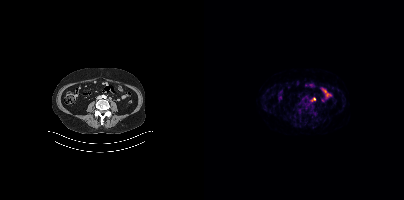
{"modality":"PSMA PET/CT","view":"axial","tracer":"18F-PSMA","image_size":[404,200],"boxes_on":"pet_panel","coord_format":"x0,y0,x1,y1","lesion_bboxes":[],"small_foci_centers":[[313,99]]}